Two-panel axial: CT | PSMA PET, [18F]PSMA-1007 tracer. Slice position z = 126 mm. PET matrix 200×200, 4.1 mm in-plane voxel size. Face de-identified by blanking a block of the head.
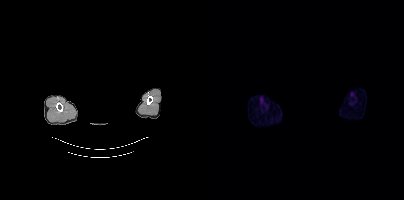
No PSMA-avid tumor lesions on this slice.